Left: CT. Right: PSMA PET, same axial level, 18F tracer. Slice 141 of 429.
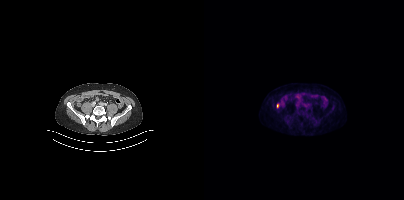
Coordinates are pixels of the whole 404×200 image, on the PET (right) panel. Small PSMA-avid focus (2 to 4 PET voxels across) near (center x, center y): (277, 105).